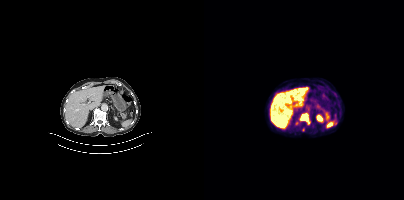
Left: CT. Right: PSMA PET, same axial level, 18F-PSMA tracer.
Coordinates are pixels of the whole 404×200 image, on the PET (right) panel. PSMA-avid tumor lesion bounding boxes:
| # | x0 | y0 | x1 | y1 |
|---|---|---|---|---|
| 1 | 300 | 113 | 309 | 123 |
Small PSMA-avid foci (2 to 4 PET voxels across) near (center x, center y): (296, 123); (303, 129).